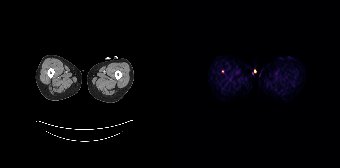
Coordinates are pixels of the whole 340×168 image, on the PET (right) panel. Small PSMA-avid focus (2 to 4 PET voxels across) near (center x, center y): (222, 71).
modality: PSMA PET/CT | tracer: [68Ga]Ga-PSMA-11 | view: axial